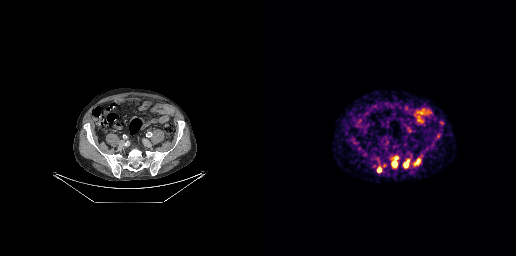
Findings: Coordinates are pixels of the whole 516×256 image, on the PET (right) panel. PSMA-avid tumor lesion bounding boxes (x1, y1, x2, y2): x1=392 y1=161 x2=396 y2=166 / x1=404 y1=160 x2=408 y2=167 / x1=377 y1=167 x2=381 y2=172 / x1=416 y1=158 x2=420 y2=163. Small PSMA-avid foci (2 to 4 PET voxels across) near (center x, center y): (438, 136) / (396, 158).
Technique: Paired axial CT (left) and PSMA PET (right), [68Ga]Ga-PSMA-11 tracer. slice 80 of 263.